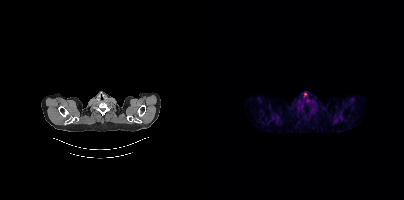
This slice has no annotated PSMA-avid lesion.